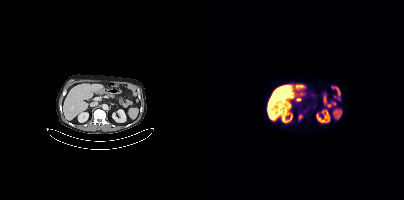
- Two-panel axial: CT | PSMA PET, 18F tracer
- slice position z = 44 mm
- PET matrix 200×200, 4.1 mm in-plane voxel size
Findings: Coordinates are pixels of the whole 404×200 image, on the PET (right) panel. PSMA-avid tumor lesion bounding box (x0, y0)-(x1, y1): (298, 114)-(302, 120).